modality: PSMA PET/CT | tracer: [18F]PSMA-1007 | view: axial | PET matrix: 200×200
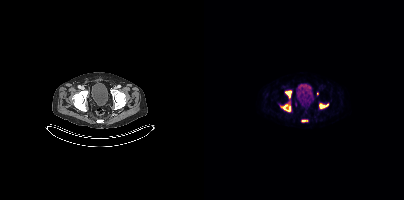
Coordinates are pixels of the whole 404×200 image, on the PET (right) panel. (showing 5 of 6 foci) PSMA-avid tumor lesion bounding boxes (x0,y0,x1,y1): [281,104,290,111] [285,91,291,98] [319,104,328,108]. Small PSMA-avid foci (2 to 4 PET voxels across) near (center x, center y): (303, 120) (317, 93).